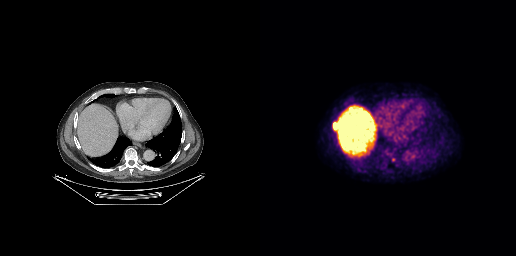
Technique: Left: CT. Right: PSMA PET, same axial level, 18F tracer. slice 176 of 263. PET matrix 256×256, 2.7 mm in-plane voxel size.
Findings: Coordinates are pixels of the whole 516×256 image, on the PET (right) panel. PSMA-avid tumor lesion bounding box (x1, y1, x2, y2): x1=333 y1=122 x2=338 y2=132. Small PSMA-avid focus (2 to 4 PET voxels across) near (center x, center y): (393, 159).